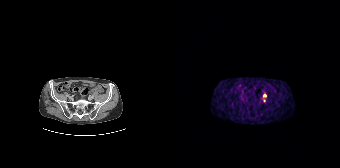
modality: PSMA PET/CT | tracer: 68Ga | view: axial
Coordinates are pixels of the whole 340×168 image, on the PET (right) panel. (showing 1 of 2 foci) Small PSMA-avid focus (2 to 4 PET voxels across) near (center x, center y): (264, 95).